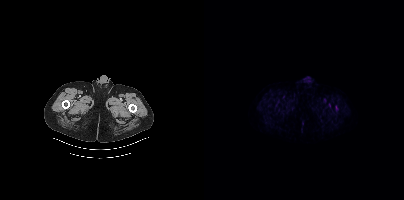
- Left: CT. Right: PSMA PET, same axial level, 18F tracer
- slice position z = -1487 mm
- PET matrix 200×200, 4.1 mm in-plane voxel size
Findings: Coordinates are pixels of the whole 404×200 image, on the PET (right) panel. Small PSMA-avid focus (2 to 4 PET voxels across) near (center x, center y): (336, 109).